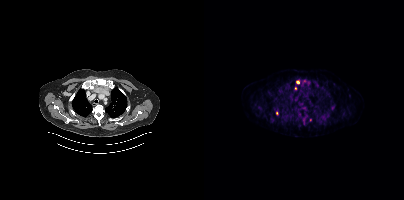
Technique: Left: CT. Right: PSMA PET, same axial level, [18F]PSMA-1007 tracer. slice 358 of 454.
Findings: Coordinates are pixels of the whole 404×200 image, on the PET (right) panel. (showing 12 of 14 foci) PSMA-avid tumor lesion bounding boxes (x0,y0,x1,y1): [301,115,308,125]; [296,112,300,120]; [325,94,330,97]; [289,114,293,120]; [331,105,334,109]. Small PSMA-avid foci (2 to 4 PET voxels across) near (center x, center y): (297, 82); (260, 107); (304, 81); (295, 88); (276, 113); (270, 120); (308, 82).